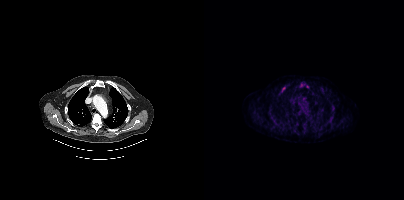
Coordinates are pixels of the whole 404×200 image, on the PET (right) panel. PSMA-avid tumor lesion bounding boxes:
| # | x0 | y0 | x1 | y1 |
|---|---|---|---|---|
| 1 | 281 | 87 | 285 | 91 |
Paired axial CT (left) and PSMA PET (right), 18F-PSMA tracer. Acquired on Siemens Biograph mCT Flow 20. PET matrix 200×200, 4.1 mm in-plane voxel size.